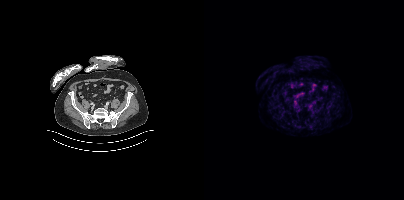
{"modality":"PSMA PET/CT","view":"axial","tracer":"68Ga","image_size":[404,200],"boxes_on":"pet_panel","coord_format":"x0,y0,x1,y1","psma_avid_lesions":false}